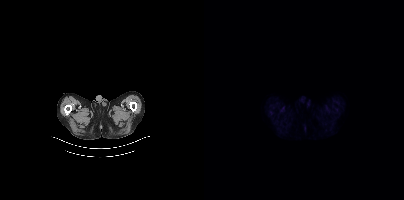
This slice has no annotated PSMA-avid lesion. Paired axial CT (left) and PSMA PET (right), 18F tracer. PET matrix 200×200, 4.1 mm in-plane voxel size.